Two-panel axial: CT | PSMA PET, 68Ga tracer. Acquired on GE Discovery 690.
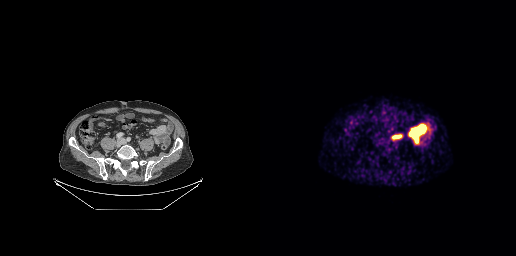
No tumor lesions annotated on this slice.